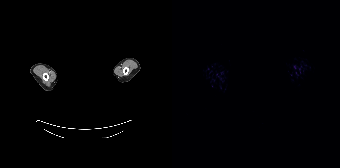
This slice has no annotated PSMA-avid lesion.
modality: PSMA PET/CT | tracer: 18F-PSMA | view: axial | PET matrix: 168×168 | de-identification: face masked with black rectangle